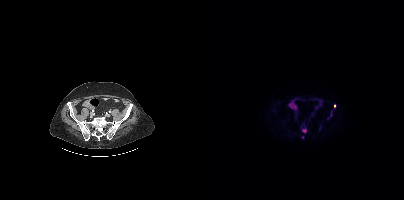
modality: PSMA PET/CT | tracer: 18F | view: axial
Only PSMA-avid lesion pieces thinner than 2 PET voxels on this slice (not listed).